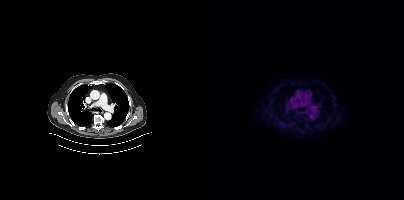
{"modality":"PSMA PET/CT","view":"axial","tracer":"18F","image_size":[404,200],"boxes_on":"pet_panel","coord_format":"x0,y0,x1,y1","psma_avid_lesions":false}